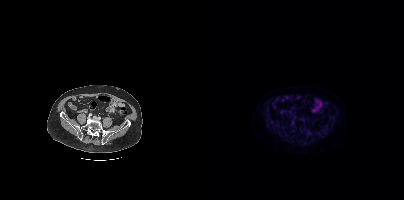
{"modality":"PSMA PET/CT","view":"axial","tracer":"[18F]PSMA-1007","image_size":[404,200],"boxes_on":"pet_panel","coord_format":"x0,y0,x1,y1","psma_avid_lesions":false}